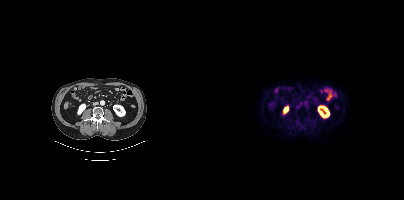
Findings: This slice has no annotated PSMA-avid lesion.
- Two-panel axial: CT | PSMA PET, 18F tracer
- acquired on Siemens Biograph mCT Flow 20
- slice 175 of 438
- PET matrix 200×200, 4.1 mm in-plane voxel size